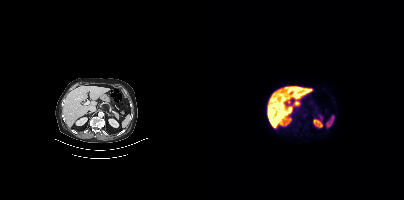
{"modality":"PSMA PET/CT","view":"axial","tracer":"18F-PSMA","image_size":[404,200],"boxes_on":"pet_panel","coord_format":"x0,y0,x1,y1","psma_avid_lesions":false}